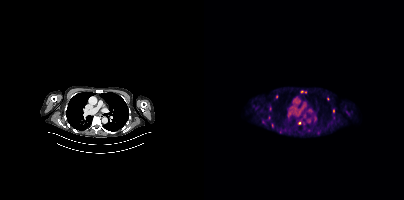
{"modality":"PSMA PET/CT","view":"axial","tracer":"18F-PSMA","image_size":[404,200],"boxes_on":"pet_panel","coord_format":"x0,y0,x1,y1","partial":true,"lesion_bboxes":[],"small_foci_centers":[[333,110],[299,122]]}